Two-panel axial: CT | PSMA PET, 18F tracer. Slice position z = -1366 mm. PET matrix 200×200, 4.1 mm in-plane voxel size.
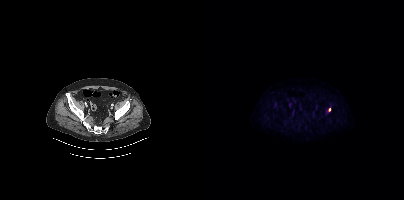
Coordinates are pixels of the whole 404×200 image, on the PET (right) panel. Small PSMA-avid focus (2 to 4 PET voxels across) near (center x, center y): (329, 109).